Face de-identified by blanking a block of the head.
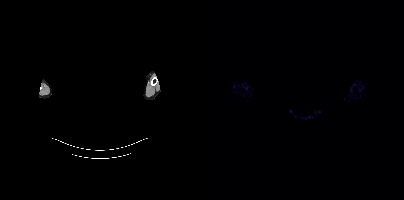
This slice has no annotated PSMA-avid lesion.